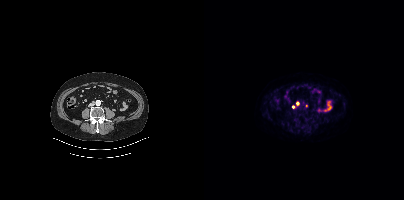
Paired axial CT (left) and PSMA PET (right), 18F-PSMA tracer. Slice position z = -1357 mm. Coordinates are pixels of the whole 404×200 image, on the PET (right) panel. (showing 2 of 3 foci) Small PSMA-avid foci (2 to 4 PET voxels across) near (center x, center y): (297, 103) (306, 105).